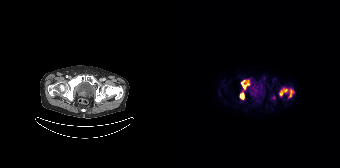
{"modality":"PSMA PET/CT","view":"axial","tracer":"[18F]PSMA-1007","image_size":[340,168],"boxes_on":"pet_panel","coord_format":"x0,y0,x1,y1","lesion_bboxes":[[241,80,249,89],[279,88,287,96],[239,92,244,99],[289,89,293,97]]}